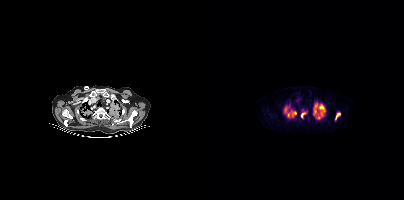
Two-panel axial: CT | PSMA PET, 18F-PSMA tracer. Coordinates are pixels of the whole 404×200 image, on the PET (right) panel. (showing 9 of 11 foci) PSMA-avid tumor lesion bounding boxes (x0,y0,x1,y1): [317,104,325,116], [335,113,340,119], [292,111,296,116], [301,113,305,117], [317,114,320,118]. Small PSMA-avid foci (2 to 4 PET voxels across) near (center x, center y): (288, 115), (285, 109), (314, 114), (315, 111).